Two-panel axial: CT | PSMA PET, 68Ga-PSMA tracer.
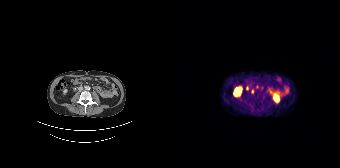
Coordinates are pixels of the whole 340×168 image, on the PET (right) panel. PSMA-avid tumor lesion bounding boxes:
| # | x0 | y0 | x1 | y1 |
|---|---|---|---|---|
| 1 | 246 | 86 | 248 | 90 |
Small PSMA-avid focus (2 to 4 PET voxels across) near (center x, center y): (252, 91).